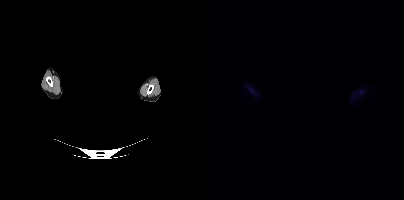
Negative for PSMA-avid disease on this slice. Left: CT. Right: PSMA PET, same axial level, 18F-PSMA tracer. PET matrix 200×200, 4.1 mm in-plane voxel size. Privacy masking over the head, with the pixels inside a rectangle set to black.